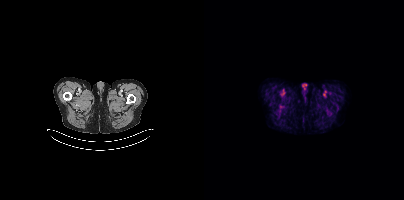
Paired axial CT (left) and PSMA PET (right), [18F]PSMA-1007 tracer. PET matrix 200×200, 4.1 mm in-plane voxel size. No PSMA-avid tumor lesions on this slice.